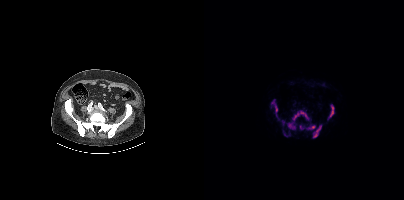
- Two-panel axial: CT | PSMA PET, 18F-PSMA tracer
- acquired on Siemens Biograph mCT Flow 20
- PET matrix 200×200, 4.1 mm in-plane voxel size
Findings: Coordinates are pixels of the whole 404×200 image, on the PET (right) panel. (showing 8 of 9 foci) PSMA-avid tumor lesion bounding boxes (x0,y0,x1,y1): [287,110,309,129], [313,125,321,138], [327,104,334,119], [306,125,315,129], [271,100,277,112], [299,125,304,129], [282,120,284,124]. Small PSMA-avid focus (2 to 4 PET voxels across) near (center x, center y): (285, 135).